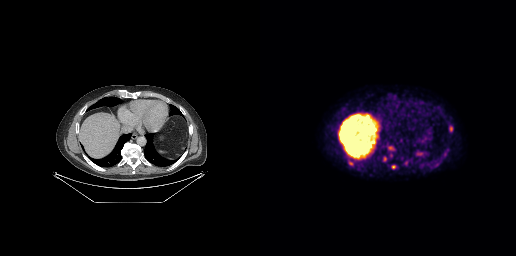
Two-panel axial: CT | PSMA PET, 18F tracer. Acquired on GE Discovery 690. PET matrix 256×256, 2.7 mm in-plane voxel size.
Coordinates are pixels of the whole 516×256 image, on the PET (right) panel. PSMA-avid tumor lesion bounding boxes (partial; 1 more focus not listed):
| # | x0 | y0 | x1 | y1 |
|---|---|---|---|---|
| 1 | 348 | 158 | 355 | 165 |
| 2 | 449 | 126 | 452 | 131 |
Small PSMA-avid focus (2 to 4 PET voxels across) near (center x, center y): (393, 167).